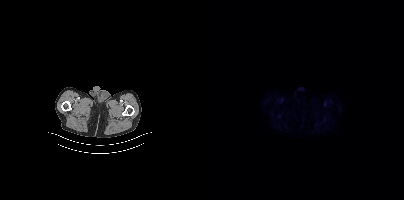
{"image_size":[404,200],"boxes_on":"pet_panel","coord_format":"x0,y0,x1,y1","psma_avid_lesions":false,"modality":"PSMA PET/CT","view":"axial","tracer":"[18F]PSMA-1007"}